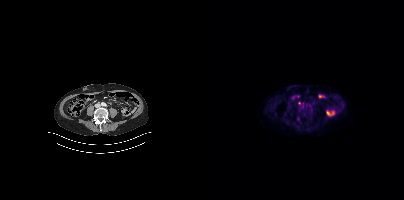
Left: CT. Right: PSMA PET, same axial level, 18F tracer. Acquired on Siemens Biograph mCT Flow 20. Slice position z = -1323 mm. Coordinates are pixels of the whole 404×200 image, on the PET (right) panel. Small PSMA-avid focus (2 to 4 PET voxels across) near (center x, center y): (299, 103).